modality: PSMA PET/CT | tracer: 18F-PSMA | view: axial
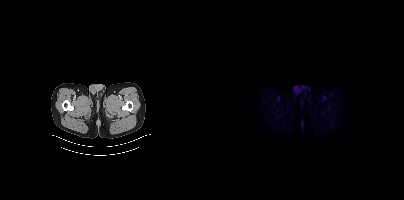
This slice has no annotated PSMA-avid lesion.